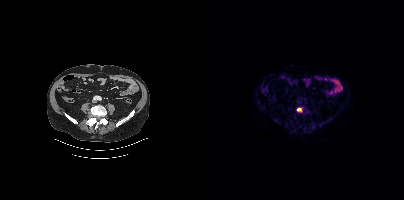
Coordinates are pixels of the whole 404×200 image, on the PET (right) panel. PSMA-avid tumor lesion bounding boxes:
| # | x0 | y0 | x1 | y1 |
|---|---|---|---|---|
| 1 | 297 | 107 | 302 | 112 |
Paired axial CT (left) and PSMA PET (right), [18F]PSMA-1007 tracer. Slice 163 of 454.